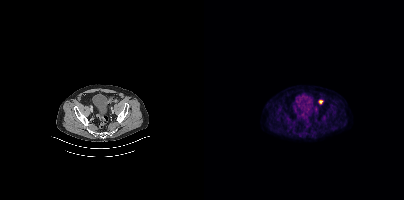
Technique: Left: CT. Right: PSMA PET, same axial level, 18F-PSMA tracer. acquired on Siemens Biograph mCT Flow 20. slice position z = -728 mm.
Findings: Coordinates are pixels of the whole 404×200 image, on the PET (right) panel. PSMA-avid tumor lesion bounding box (x1, y1, x2, y2): x1=318 y1=100 x2=323 y2=104.